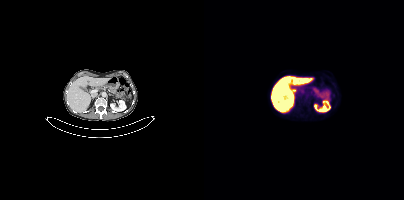
{"modality":"PSMA PET/CT","view":"axial","tracer":"18F-PSMA","image_size":[404,200],"boxes_on":"pet_panel","coord_format":"x0,y0,x1,y1","psma_avid_lesions":false}